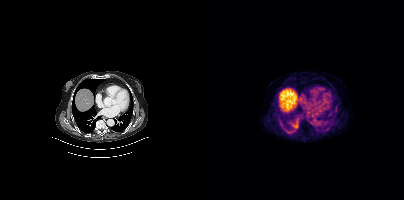
Negative for PSMA-avid disease on this slice. Two-panel axial: CT | PSMA PET, 18F-PSMA tracer. Acquired on Siemens Biograph mCT Flow 20. Slice 302 of 454. PET matrix 200×200, 4.1 mm in-plane voxel size.